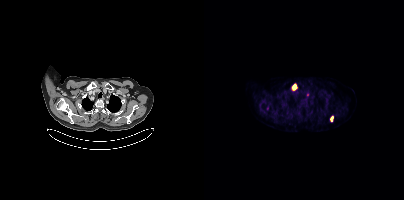
Coordinates are pixels of the whole 404×200 image, on the PET (right) panel. PSMA-avid tumor lesion bounding boxes (x1, y1, x2, y2): x1=293 y1=84 x2=296 y2=89 | x1=331 y1=116 x2=333 y2=120.